- Left: CT. Right: PSMA PET, same axial level, 18F-PSMA tracer
- acquired on Siemens Biograph mCT Flow 20
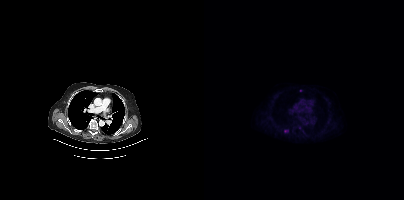
Findings: Only PSMA-avid lesion pieces thinner than 2 PET voxels on this slice (not listed).